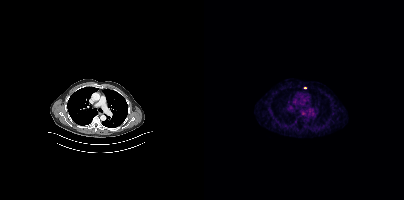
{"modality":"PSMA PET/CT","view":"axial","tracer":"68Ga","image_size":[404,200],"boxes_on":"pet_panel","coord_format":"x0,y0,x1,y1","lesion_bboxes":[],"small_foci_centers":[[305,87]]}